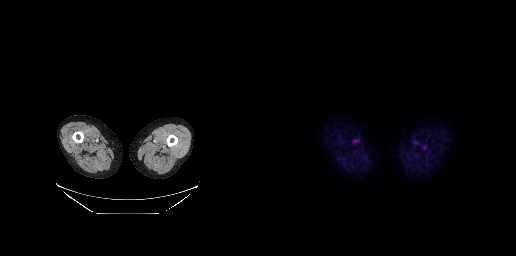
{"image_size":[516,256],"boxes_on":"pet_panel","coord_format":"x0,y0,x1,y1","psma_avid_lesions":false,"modality":"PSMA PET/CT","view":"axial","tracer":"[18F]PSMA-1007"}